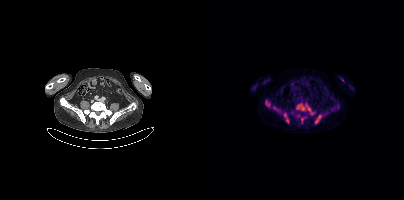
Coordinates are pixels of the whole 404×200 image, on the PET (right) panel. (showing 6 of 7 foci) PSMA-avid tumor lesion bounding boxes (x0, y0)-(x1, y1): (296, 103)-(315, 114); (315, 114)-(321, 123); (283, 112)-(289, 123); (265, 100)-(270, 106); (273, 107)-(277, 110); (301, 118)-(303, 122).